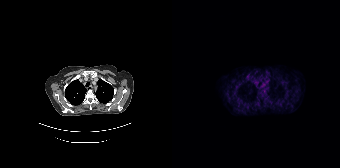
Paired axial CT (left) and PSMA PET (right), [68Ga]Ga-PSMA-11 tracer. Acquired on Siemens Biograph 64-4R TruePoint. Slice 155 of 195. No PSMA-avid tumor lesions on this slice.